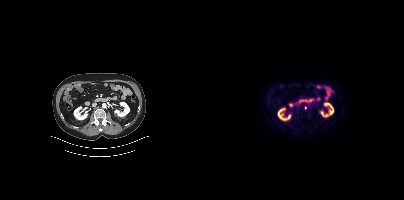
Coordinates are pixels of the whole 404×200 image, on the PET (right) panel. Small PSMA-avid focus (2 to 4 PET voxels across) near (center x, center y): (305, 107).